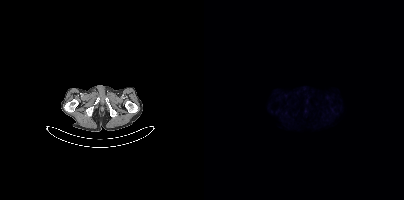
{"image_size":[404,200],"boxes_on":"pet_panel","coord_format":"x0,y0,x1,y1","psma_avid_lesions":false,"modality":"PSMA PET/CT","view":"axial","tracer":"[18F]PSMA-1007"}